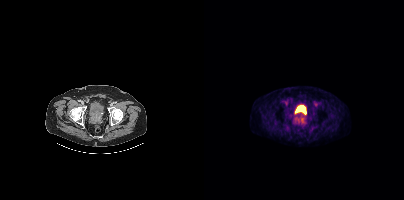
Only PSMA-avid lesion pieces thinner than 2 PET voxels on this slice (not listed).